Technique: Two-panel axial: CT | PSMA PET, [18F]PSMA-1007 tracer. acquired on Siemens Biograph mCT Flow 20. PET matrix 200×200, 4.1 mm in-plane voxel size.
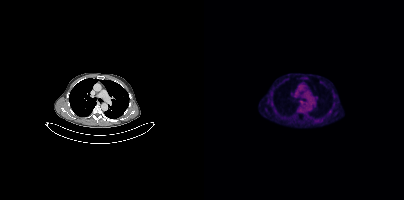
Findings: Only PSMA-avid lesion pieces thinner than 2 PET voxels on this slice (not listed).